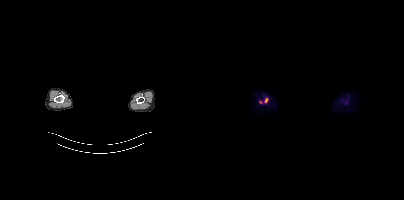
Technique: Paired axial CT (left) and PSMA PET (right), 18F-PSMA tracer. acquired on Siemens Biograph mCT Flow 20. PET matrix 200×200, 4.1 mm in-plane voxel size.
Note: Any black rectangle over the head is a privacy mask, not anatomy.
Findings: Coordinates are pixels of the whole 404×200 image, on the PET (right) panel. PSMA-avid tumor lesion bounding box (x0,y0,x1,y1): [265,98,267,102]. Small PSMA-avid focus (2 to 4 PET voxels across) near (center x, center y): (260, 102).